- Two-panel axial: CT | PSMA PET, 18F-PSMA tracer
- acquired on Siemens Biograph mCT Flow 20
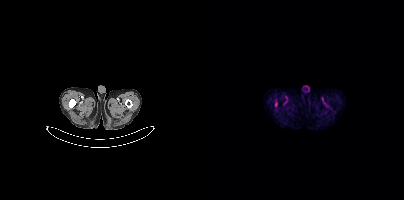
Findings: Coordinates are pixels of the whole 404×200 image, on the PET (right) panel. PSMA-avid tumor lesion bounding box (x0, y0)-(x1, y1): (275, 102)-(277, 106).